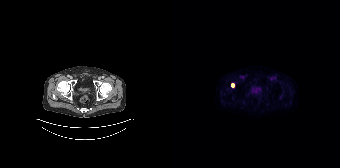
- Left: CT. Right: PSMA PET, same axial level, 18F-PSMA tracer
- acquired on Siemens Biograph 64-4R TruePoint
- PET matrix 168×168, 4.1 mm in-plane voxel size
Findings: Coordinates are pixels of the whole 340×168 image, on the PET (right) panel. PSMA-avid tumor lesion bounding box (x0, y0)-(x1, y1): (231, 83)-(234, 87).